Two-panel axial: CT | PSMA PET, 18F-PSMA tracer. Acquired on Siemens Biograph mCT Flow 20. PET matrix 200×200, 4.1 mm in-plane voxel size. A rectangle over the head was blacked out to remove identifiable facial features.
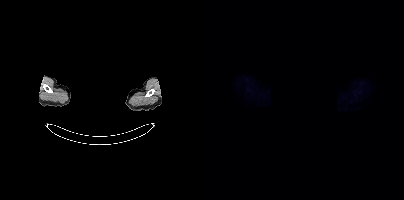
No tumor lesions annotated on this slice.